Technique: Two-panel axial: CT | PSMA PET, [18F]PSMA-1007 tracer.
Note: The head region is masked for de-identification.
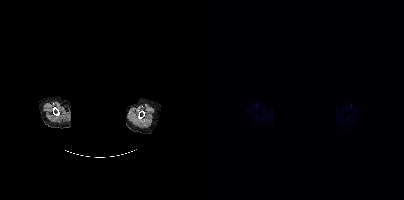
Findings: No tumor lesions annotated on this slice.